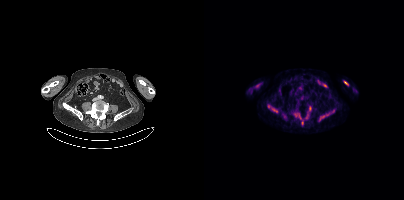
Findings: Coordinates are pixels of the whole 404×200 image, on the PET (right) panel. PSMA-avid tumor lesion bounding boxes (x1, y1, x2, y2): x1=268 y1=104 x2=277 y2=112; x1=319 y1=113 x2=329 y2=121; x1=294 y1=113 x2=301 y2=119; x1=344 y1=81 x2=348 y2=85; x1=309 y1=106 x2=311 y2=110; x1=306 y1=114 x2=308 y2=118. Small PSMA-avid foci (2 to 4 PET voxels across) near (center x, center y): (302, 122); (284, 116).
Technique: Two-panel axial: CT | PSMA PET, [18F]PSMA-1007 tracer. acquired on Siemens Biograph mCT Flow 20.